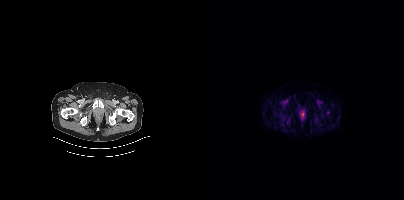
- Paired axial CT (left) and PSMA PET (right), [18F]PSMA-1007 tracer
- slice position z = -792 mm
Findings: Coordinates are pixels of the whole 404×200 image, on the PET (right) panel. Small PSMA-avid focus (2 to 4 PET voxels across) near (center x, center y): (327, 112).